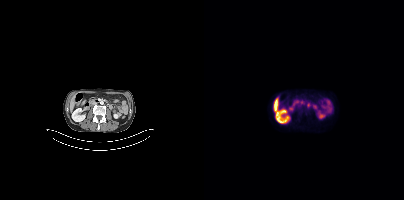
{"modality":"PSMA PET/CT","view":"axial","tracer":"18F-PSMA","image_size":[404,200],"boxes_on":"pet_panel","coord_format":"x0,y0,x1,y1","lesion_bboxes":[[307,102,311,107]],"small_foci_centers":[[302,102]]}